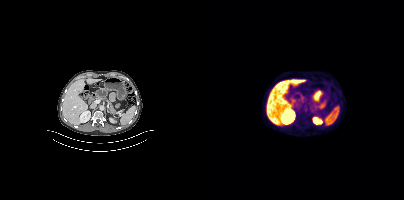
{"modality":"PSMA PET/CT","view":"axial","tracer":"[18F]PSMA-1007","image_size":[404,200],"boxes_on":"pet_panel","coord_format":"x0,y0,x1,y1","psma_avid_lesions":false}